- Paired axial CT (left) and PSMA PET (right), 68Ga-PSMA tracer
- slice 52 of 165
- PET matrix 168×168, 4.1 mm in-plane voxel size
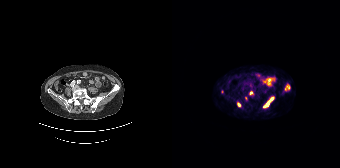
Findings: Coordinates are pixels of the whole 340×168 image, on the PET (right) panel. (showing 5 of 6 foci) PSMA-avid tumor lesion bounding boxes (x1, y1, x2, y2): x1=263 y1=97 x2=273 y2=107 | x1=285 y1=85 x2=289 y2=90 | x1=237 y1=102 x2=240 y2=106. Small PSMA-avid foci (2 to 4 PET voxels across) near (center x, center y): (250, 93) | (245, 97).